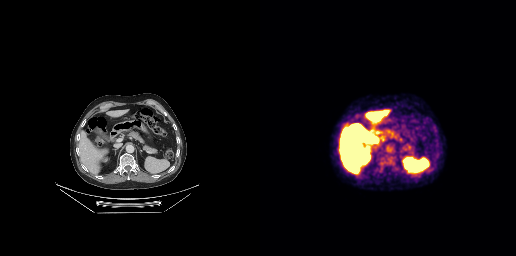
Two-panel axial: CT | PSMA PET, 18F-PSMA tracer. Acquired on GE Discovery 690. PET matrix 256×256, 2.7 mm in-plane voxel size. No tumor lesions annotated on this slice.